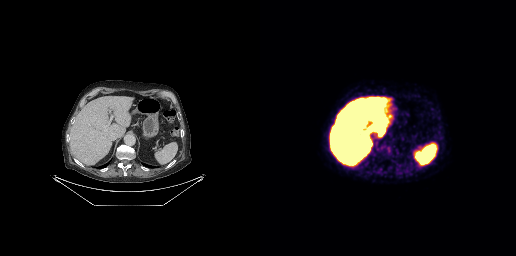
Coordinates are pixels of the whole 516×256 image, on the PET (right) panel. Small PSMA-avid focus (2 to 4 PET voxels across) near (center x, center y): (388, 150). Left: CT. Right: PSMA PET, same axial level, 18F-PSMA tracer. PET matrix 256×256, 2.7 mm in-plane voxel size.